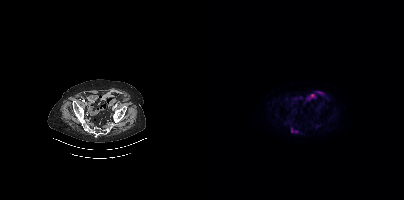
Paired axial CT (left) and PSMA PET (right), 18F tracer. Coordinates are pixels of the whole 404×200 image, on the PET (right) panel. PSMA-avid tumor lesion bounding box (x0, y0)-(x1, y1): (291, 128)-(292, 132). Small PSMA-avid focus (2 to 4 PET voxels across) near (center x, center y): (296, 131).